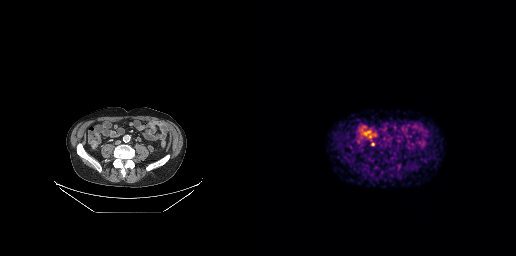
{"image_size":[516,256],"boxes_on":"pet_panel","coord_format":"x0,y0,x1,y1","lesion_bboxes":[],"small_foci_centers":[[372,144]],"modality":"PSMA PET/CT","view":"axial","tracer":"68Ga"}